Paired axial CT (left) and PSMA PET (right), 18F-PSMA tracer.
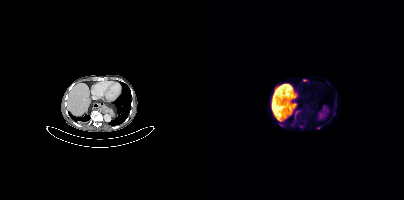
Coordinates are pixels of the whole 404×200 image, on the PET (right) panel. (showing 1 of 2 foci) PSMA-avid tumor lesion bounding box (x1, y1, x2, y2): x1=295 y1=111 x2=299 y2=118.